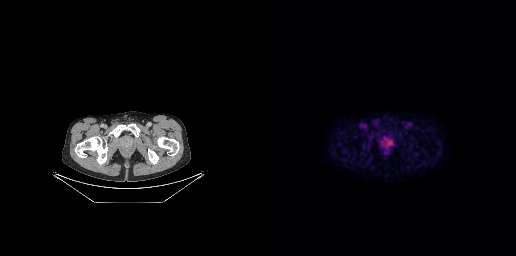
Paired axial CT (left) and PSMA PET (right), 18F tracer. Acquired on GE Discovery 690. Slice 51 of 263.
Coordinates are pixels of the whole 516×256 image, on the PET (right) panel. PSMA-avid tumor lesion bounding boxes:
| # | x0 | y0 | x1 | y1 |
|---|---|---|---|---|
| 1 | 381 | 137 | 393 | 148 |